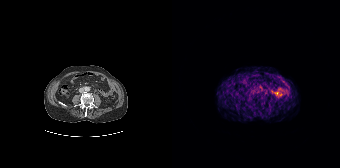
Technique: Paired axial CT (left) and PSMA PET (right), [68Ga]Ga-PSMA-11 tracer.
Findings: This slice has no annotated PSMA-avid lesion.